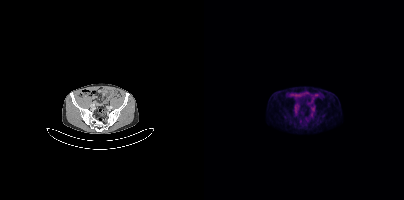
Coordinates are pixels of the whole 404×200 image, on the PET (right) panel. PSMA-avid tumor lesion bounding box (x1, y1, x2, y2): x1=294 y1=106 x2=298 y2=110. Small PSMA-avid focus (2 to 4 PET voxels across) near (center x, center y): (312, 109).